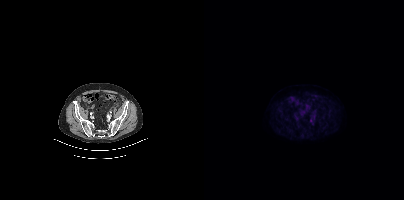
Coordinates are pixels of the whole 404×200 image, on the PET (right) panel. Small PSMA-avid focus (2 to 4 PET voxels across) near (center x, center y): (315, 111).